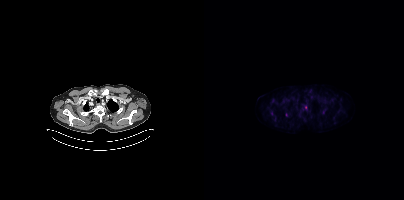
Coordinates are pixels of the whole 404×200 image, on the PET (right) panel. (showing 3 of 4 foci) Small PSMA-avid foci (2 to 4 PET voxels across) near (center x, center y): (323, 112) / (305, 107) / (286, 114).
modality: PSMA PET/CT | tracer: 18F-PSMA | view: axial | PET matrix: 200×200